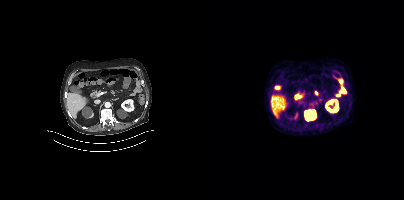
Coordinates are pixels of the whole 404×200 image, on the PET (right) panel. PSMA-avid tumor lesion bounding boxes:
| # | x0 | y0 | x1 | y1 |
|---|---|---|---|---|
| 1 | 304 | 109 | 316 | 120 |
Left: CT. Right: PSMA PET, same axial level, 18F tracer. Slice position z = 1084 mm.